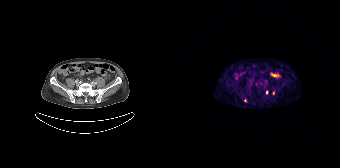
Coordinates are pixels of the whole 340×168 image, on the PET (right) panel. Small PSMA-avid foci (2 to 4 PET voxels across) near (center x, center y): (266, 92) (245, 100) (273, 93). Two-panel axial: CT | PSMA PET, 68Ga-PSMA tracer. Slice position z = -688 mm. PET matrix 168×168, 4.1 mm in-plane voxel size.